- Paired axial CT (left) and PSMA PET (right), [18F]PSMA-1007 tracer
- slice 51 of 387
- PET matrix 200×200, 4.1 mm in-plane voxel size
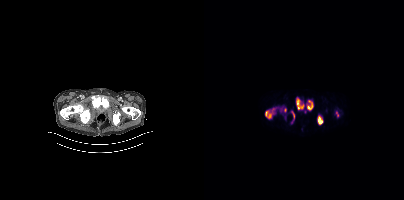
Findings: Coordinates are pixels of the whole 404×200 image, on the PET (right) panel. (showing 6 of 7 foci) PSMA-avid tumor lesion bounding boxes (x1, y1, x2, y2): x1=265 y1=108 x2=275 y2=119 | x1=296 y1=98 x2=303 y2=109 | x1=318 y1=116 x2=322 y2=124 | x1=307 y1=100 x2=312 y2=110 | x1=284 y1=108 x2=286 y2=112 | x1=292 y1=111 x2=294 y2=118.